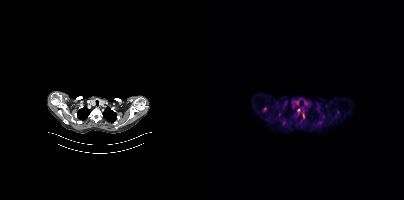
{"modality":"PSMA PET/CT","view":"axial","tracer":"18F-PSMA","image_size":[404,200],"boxes_on":"pet_panel","coord_format":"x0,y0,x1,y1","lesion_bboxes":[[303,114,304,118]],"small_foci_centers":[[298,110],[264,108]]}